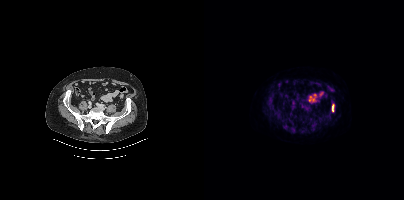
Technique: Two-panel axial: CT | PSMA PET, [18F]PSMA-1007 tracer. PET matrix 200×200, 4.1 mm in-plane voxel size.
Findings: Coordinates are pixels of the whole 404×200 image, on the PET (right) panel. PSMA-avid tumor lesion bounding box (x0, y0)-(x1, y1): (331, 104)-(334, 112).